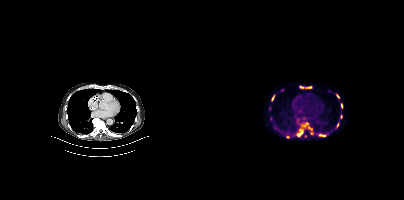
Coordinates are pixels of the whole 404×200 image, on the PET (right) panel. (showing 9 of 11 foci) PSMA-avid tumor lesion bounding boxes (x0,y0,x1,y1): [296,122,312,136] [299,85,312,89] [319,134,326,136] [271,95,275,101] [341,103,343,108] [336,94,339,98] [336,122,339,127] [340,114,342,118]. Small PSMA-avid focus (2 to 4 PET voxels across) near (center x, center y): (311, 133).